- Two-panel axial: CT | PSMA PET, 18F-PSMA tracer
- PET matrix 200×200, 4.1 mm in-plane voxel size
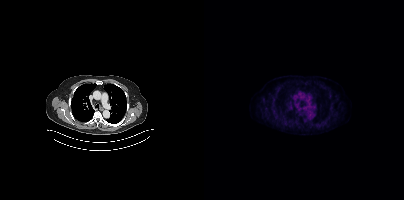
Findings: No PSMA-avid tumor lesions on this slice.